Two-panel axial: CT | PSMA PET, 68Ga-PSMA tracer. Slice position z = -431 mm. PET matrix 256×256, 2.7 mm in-plane voxel size.
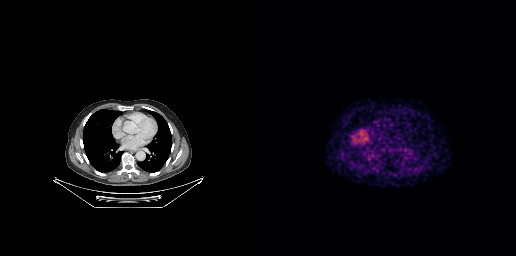
No PSMA-avid tumor lesions on this slice.